- Two-panel axial: CT | PSMA PET, [18F]PSMA-1007 tracer
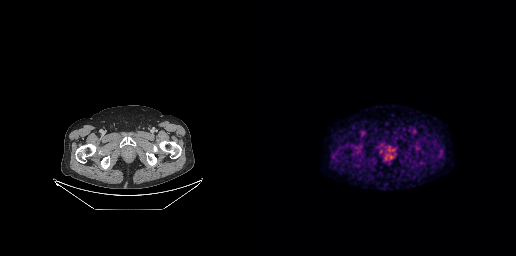
Findings: This slice has no annotated PSMA-avid lesion.